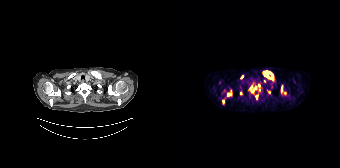
Coordinates are pixels of the whole 340×168 image, on the PET (right) panel. (showing 7 of 12 foci) PSMA-avid tumor lesion bounding boxes (x0,y0,x1,y1): [263,71,273,77] [249,86,256,92] [227,91,232,95] [281,86,282,90]. Small PSMA-avid foci (2 to 4 PET voxels across) near (center x, center y): (264, 81) (256, 97) (242, 77).